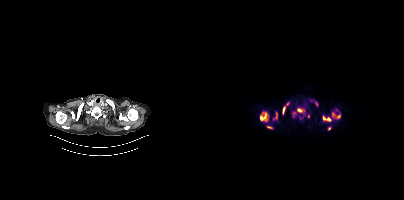
Coordinates are pixels of the whole 404×200 image, on the PET (right) panel. PSMA-avid tumor lesion bounding boxes (x0, y0)-(x1, y1): (332, 108)-(340, 118) / (297, 108)-(309, 117) / (260, 112)-(267, 120) / (323, 116)-(331, 121) / (267, 126)-(273, 129) / (328, 126)-(331, 130) / (276, 112)-(277, 118). Small PSMA-avid foci (2 to 4 PET voxels across) near (center x, center y): (284, 107) / (315, 102) / (288, 102) / (282, 112).